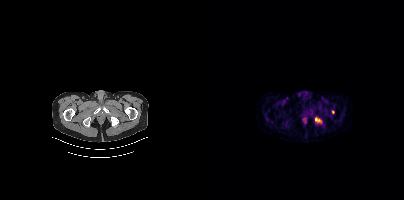
Paired axial CT (left) and PSMA PET (right), 68Ga tracer. Coordinates are pixels of the whole 404×200 image, on the PET (right) panel. PSMA-avid tumor lesion bounding box (x0, y0)-(x1, y1): (315, 117)-(321, 122). Small PSMA-avid focus (2 to 4 PET voxels across) near (center x, center y): (333, 111).